- Paired axial CT (left) and PSMA PET (right), 68Ga tracer
- slice 158 of 263
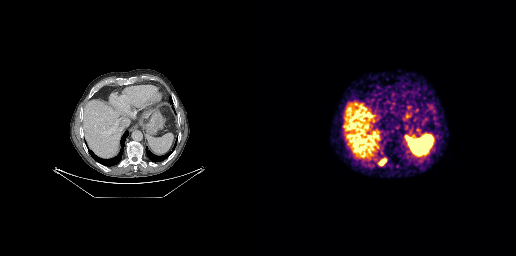
Findings: Coordinates are pixels of the whole 516×256 image, on the PET (right) panel. PSMA-avid tumor lesion bounding box (x0, y0)-(x1, y1): (380, 159)-(385, 165).